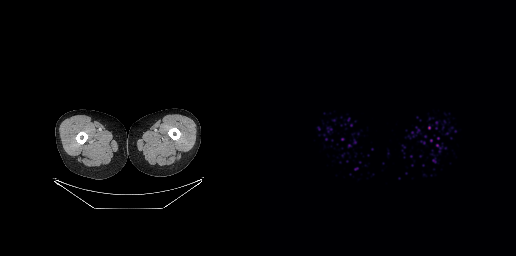
- Two-panel axial: CT | PSMA PET, [68Ga]Ga-PSMA-11 tracer
- slice 2 of 263
- PET matrix 256×256, 2.7 mm in-plane voxel size
Findings: Negative for PSMA-avid disease on this slice.